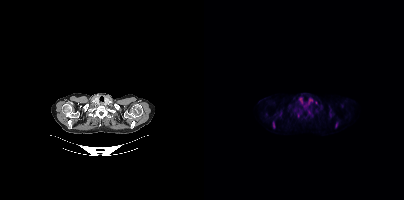
Coordinates are pixels of the whole 404×200 image, on the PET (right) panel. (showing 3 of 5 foci) PSMA-avid tumor lesion bounding boxes (x0,y0,x1,y1): [273,121,275,128], [335,122,338,127]. Small PSMA-avid focus (2 to 4 PET voxels across) near (center x, center y): (298, 114).